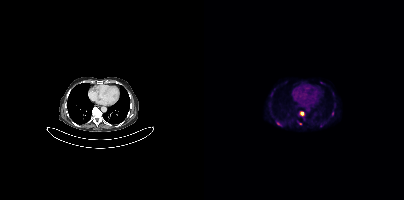
Coordinates are pixels of the whole 404×200 image, on the PET (right) panel. (showing 4 of 5 foci) PSMA-avid tumor lesion bounding boxes (x0,y0,x1,y1): [276,121,281,125], [331,111,333,115]. Small PSMA-avid foci (2 to 4 PET voxels across) near (center x, center y): (301, 113), (300, 123).